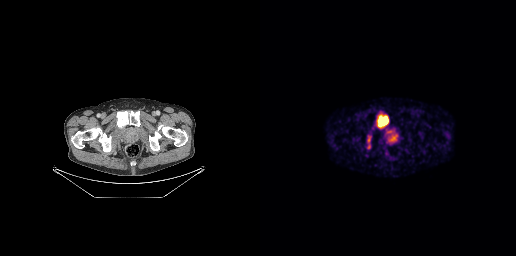
{"image_size":[516,256],"boxes_on":"pet_panel","coord_format":"x0,y0,x1,y1","lesion_bboxes":[[377,115,387,127],[386,130,397,142],[367,135,371,141]],"small_foci_centers":[[369,146]],"modality":"PSMA PET/CT","view":"axial","tracer":"68Ga"}